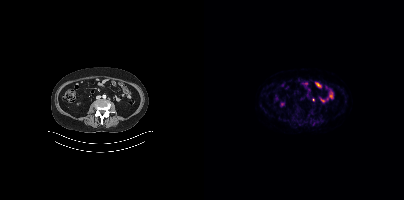
Only PSMA-avid lesion pieces thinner than 2 PET voxels on this slice (not listed). Two-panel axial: CT | PSMA PET, 18F tracer.